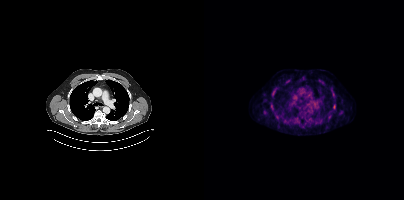
Left: CT. Right: PSMA PET, same axial level, 18F-PSMA tracer. Slice 336 of 454. PET matrix 200×200, 4.1 mm in-plane voxel size. Coordinates are pixels of the whole 404×200 image, on the PET (right) panel. (showing 2 of 3 foci) Small PSMA-avid foci (2 to 4 PET voxels across) near (center x, center y): (333, 95), (333, 107).